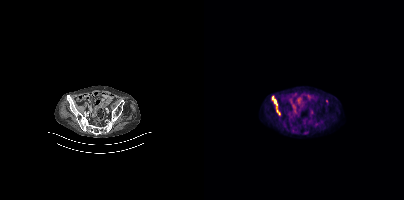
{"modality":"PSMA PET/CT","view":"axial","tracer":"[18F]PSMA-1007","image_size":[404,200],"boxes_on":"pet_panel","coord_format":"x0,y0,x1,y1","partial":true,"lesion_bboxes":[[272,97,277,105]]}